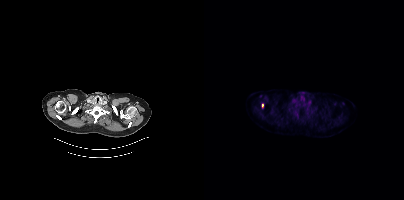
Findings: Coordinates are pixels of the whole 404×200 image, on the PET (right) panel. PSMA-avid tumor lesion bounding box (x0,y0,x1,y1): [262,103,263,107].
- Left: CT. Right: PSMA PET, same axial level, [18F]PSMA-1007 tracer
- acquired on Siemens Biograph mCT Flow 20
- slice 313 of 381